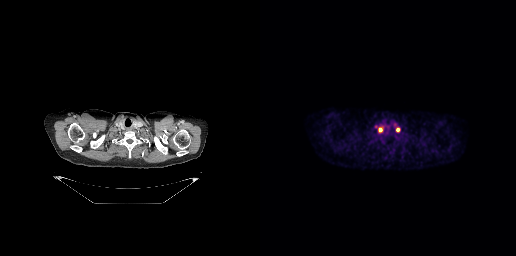
Coordinates are pixels of the whole 516×256 image, on the PET (right) panel. Small PSMA-avid foci (2 to 4 PET voxels across) near (center x, center y): (397, 129) / (380, 129). Two-panel axial: CT | PSMA PET, 18F tracer. PET matrix 256×256, 2.7 mm in-plane voxel size.